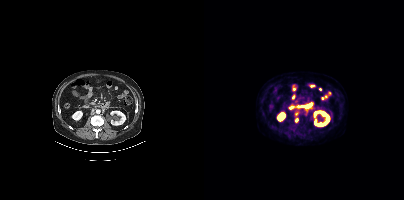
{"image_size":[404,200],"boxes_on":"pet_panel","coord_format":"x0,y0,x1,y1","lesion_bboxes":[],"small_foci_centers":[[296,113],[296,120]],"modality":"PSMA PET/CT","view":"axial","tracer":"18F"}